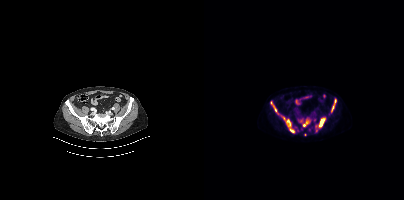
{"image_size":[404,200],"boxes_on":"pet_panel","coord_format":"x0,y0,x1,y1","partial":true,"lesion_bboxes":[[319,118,325,127],[303,119,309,126],[270,101,276,111],[283,117,289,127],[331,104,334,112]],"small_foci_centers":[[292,130],[316,130],[314,120],[296,127],[335,101],[300,120],[301,128]],"modality":"PSMA PET/CT","view":"axial","tracer":"18F"}